The head region is masked for de-identification.
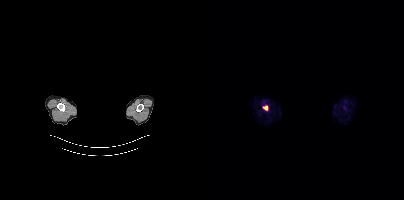
Coordinates are pixels of the whole 404×200 image, on the PET (right) panel. PSMA-avid tumor lesion bounding box (x0,y0,x1,y1): [262,105,268,110].